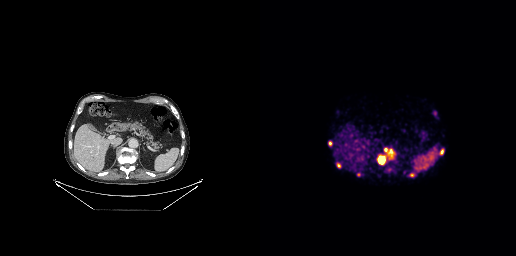
Coordinates are pixels of the whole 516×256 image, on the PET (right) panel. PSMA-avid tumor lesion bounding boxes (x0,y0,x1,y1): [379,157,384,163]; [336,162,341,168]; [440,149,443,154]; [389,151,392,156]; [329,141,331,145]. Small PSMA-avid foci (2 to 4 PET voxels across) near (center x, center y): (358, 174); (411, 175); (385, 150). Left: CT. Right: PSMA PET, same axial level, [68Ga]Ga-PSMA-11 tracer.